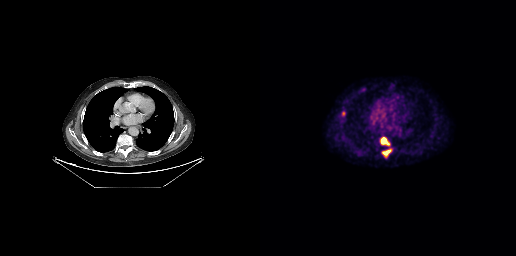
- Left: CT. Right: PSMA PET, same axial level, [18F]PSMA-1007 tracer
- slice position z = -236 mm
Findings: Coordinates are pixels of the whole 516×256 image, on the PET (right) panel. (showing 3 of 4 foci) PSMA-avid tumor lesion bounding boxes (x1, y1, x2, y2): x1=380 y1=137 x2=389 y2=145; x1=382 y1=149 x2=391 y2=156; x1=341 y1=111 x2=345 y2=116.